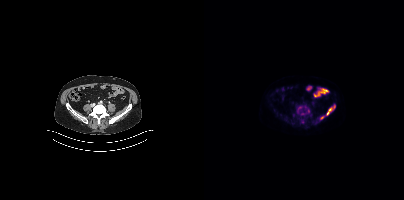
Technique: Two-panel axial: CT | PSMA PET, [18F]PSMA-1007 tracer. slice position z = -624 mm.
Findings: Coordinates are pixels of the whole 404×200 image, on the PET (right) panel. (showing 6 of 7 foci) PSMA-avid tumor lesion bounding box (x0, y0)-(x1, y1): (326, 105)-(335, 115). Small PSMA-avid foci (2 to 4 PET voxels across) near (center x, center y): (321, 117) | (308, 110) | (300, 107) | (302, 113) | (294, 115).